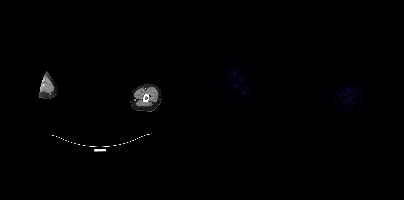
This slice has no annotated PSMA-avid lesion.
modality: PSMA PET/CT | tracer: 18F-PSMA | view: axial | PET matrix: 200×200 | deidentification: head region blanked (face removed)